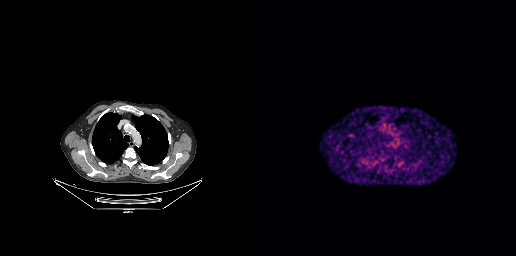
{"image_size":[516,256],"boxes_on":"pet_panel","coord_format":"x0,y0,x1,y1","psma_avid_lesions":false,"modality":"PSMA PET/CT","view":"axial","tracer":"[68Ga]Ga-PSMA-11"}